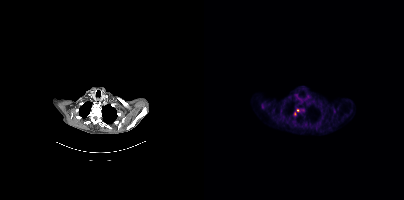
{"modality":"PSMA PET/CT","view":"axial","tracer":"18F-PSMA","image_size":[404,200],"boxes_on":"pet_panel","coord_format":"x0,y0,x1,y1","lesion_bboxes":[],"small_foci_centers":[[295,113],[298,110]]}